modality: PSMA PET/CT | tracer: 18F-PSMA | view: axial
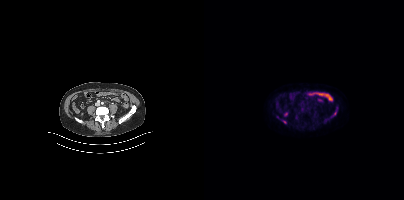
Coordinates are pixels of the whole 404×200 image, on the PET (right) panel. (showing 1 of 2 foci) PSMA-avid tumor lesion bounding box (x1, y1, x2, y2): x1=333 y1=110 x2=336 y2=115.